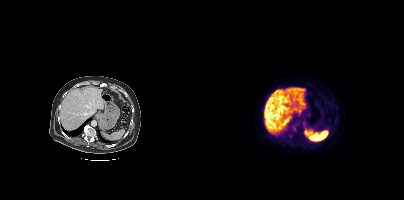
No tumor lesions annotated on this slice. Paired axial CT (left) and PSMA PET (right), [18F]PSMA-1007 tracer. PET matrix 200×200, 4.1 mm in-plane voxel size.